Left: CT. Right: PSMA PET, same axial level, 18F tracer. Acquired on Siemens Biograph mCT Flow 20. Slice position z = -741 mm. PET matrix 200×200, 4.1 mm in-plane voxel size.
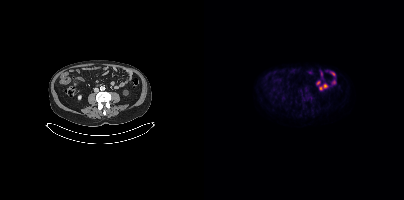
Coordinates are pixels of the whole 404×200 image, on the PET (right) panel. Small PSMA-avid focus (2 to 4 PET voxels across) near (center x, center y): (310, 98).